Two-panel axial: CT | PSMA PET, 18F tracer. PET matrix 256×256, 2.7 mm in-plane voxel size.
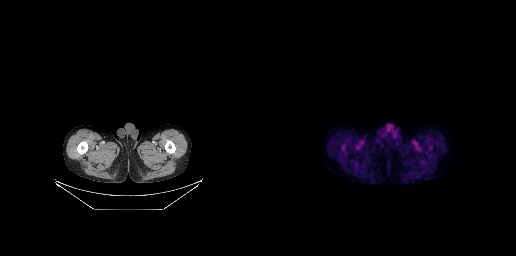
Negative for PSMA-avid disease on this slice.